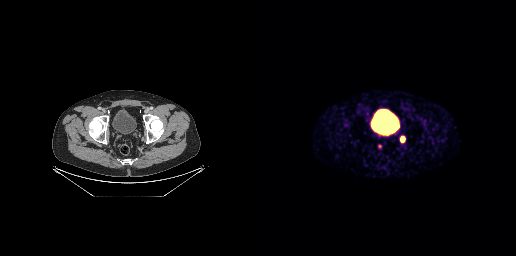
{"modality":"PSMA PET/CT","view":"axial","tracer":"[68Ga]Ga-PSMA-11","image_size":[516,256],"boxes_on":"pet_panel","coord_format":"x0,y0,x1,y1","lesion_bboxes":[[400,136,405,142],[378,144,382,149]]}